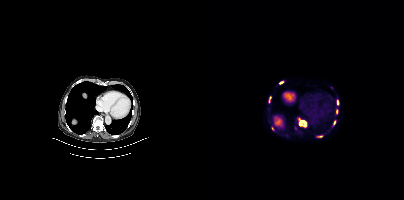
Coordinates are pixels of the whole 404×200 image, on the PET (right) panel. PSMA-avid tumor lesion bounding boxes (x1, y1, x2, y2): x1=299 y1=120 x2=306 y2=127; x1=317 y1=136 x2=322 y2=137. Small PSMA-avid foci (2 to 4 PET voxels across) near (center x, center y): (334, 122); (337, 102); (270, 97); (336, 111); (281, 82); (272, 128).